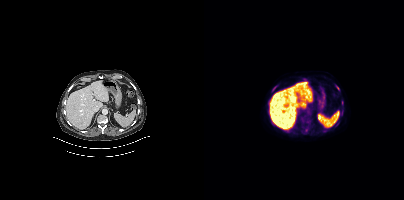
Paired axial CT (left) and PSMA PET (right), 18F tracer. Slice position z = -1186 mm. PET matrix 200×200, 4.1 mm in-plane voxel size.
Coordinates are pixels of the whole 404×200 image, on the PET (right) panel. PSMA-avid tumor lesion bounding boxes (partial; 1 more focus not listed):
| # | x0 | y0 | x1 | y1 |
|---|---|---|---|---|
| 1 | 336 | 86 | 339 | 90 |
Small PSMA-avid focus (2 to 4 PET voxels across) near (center x, center y): (274, 88).